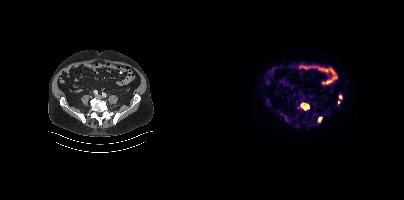
Coordinates are pixels of the whole 404×200 image, on the PET (right) panel. (showing 4 of 5 foci) PSMA-avid tumor lesion bounding boxes (x1, y1, x2, y2): x1=301 y1=104 x2=306 y2=109 / x1=307 y1=104 x2=308 y2=108. Small PSMA-avid foci (2 to 4 PET voxels across) near (center x, center y): (319, 119) / (340, 97).